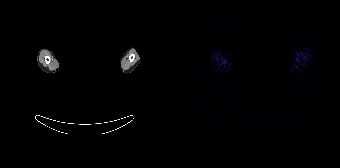
{"image_size":[340,168],"boxes_on":"pet_panel","coord_format":"x0,y0,x1,y1","psma_avid_lesions":false,"deidentification":"facial region redacted","modality":"PSMA PET/CT","view":"axial","tracer":"68Ga"}